Technique: Two-panel axial: CT | PSMA PET, [18F]PSMA-1007 tracer. slice 275 of 411.
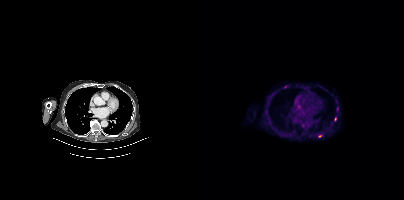
Findings: Coordinates are pixels of the whole 404×200 image, on the PET (right) panel. (showing 2 of 5 foci) Small PSMA-avid foci (2 to 4 PET voxels across) near (center x, center y): (273, 94) | (335, 119).